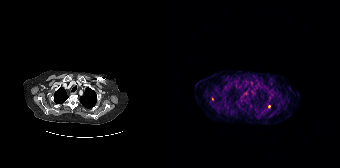
Coordinates are pixels of the whole 340×168 image, on the PET (right) panel. (showing 1 of 2 foci) Small PSMA-avid focus (2 to 4 PET voxels across) near (center x, center y): (212, 99). Two-panel axial: CT | PSMA PET, [68Ga]Ga-PSMA-11 tracer. Slice position z = -1094 mm. PET matrix 168×168, 4.1 mm in-plane voxel size.